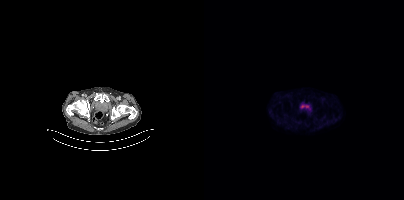
- Two-panel axial: CT | PSMA PET, 18F tracer
Findings: No PSMA-avid tumor lesions on this slice.